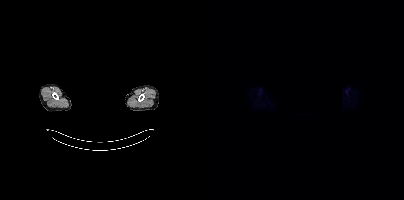
{"modality":"PSMA PET/CT","view":"axial","tracer":"18F-PSMA","image_size":[404,200],"boxes_on":"pet_panel","coord_format":"x0,y0,x1,y1","deidentification":"rectangular block over head set to black","psma_avid_lesions":false}